An anonymization step blacked out a rectangle in this scan. Paired axial CT (left) and PSMA PET (right), 68Ga-PSMA tracer. Acquired on Siemens Biograph 64-4R TruePoint. PET matrix 168×168, 4.1 mm in-plane voxel size.
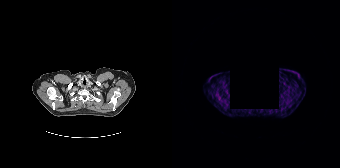
Negative for PSMA-avid disease on this slice.